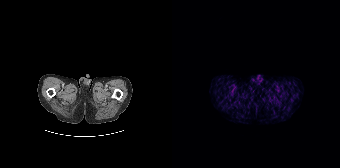
Technique: Left: CT. Right: PSMA PET, same axial level, 68Ga-PSMA tracer. acquired on Siemens Biograph 64-4R TruePoint. slice position z = -616 mm. PET matrix 168×168, 4.1 mm in-plane voxel size.
Findings: No PSMA-avid tumor lesions on this slice.